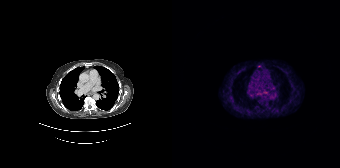
modality: PSMA PET/CT | tracer: 68Ga-PSMA | view: axial | PET matrix: 168×168
Coordinates are pixels of the whole 340×168 image, on the PET (right) panel. Small PSMA-avid focus (2 to 4 PET voxels across) near (center x, center y): (259, 66).